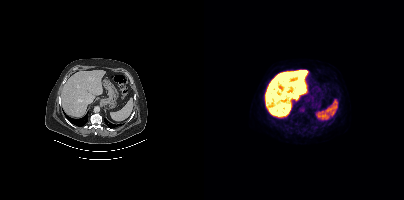
Technique: Two-panel axial: CT | PSMA PET, 18F-PSMA tracer. slice position z = -1131 mm. PET matrix 200×200, 4.1 mm in-plane voxel size.
Findings: This slice has no annotated PSMA-avid lesion.